- Left: CT. Right: PSMA PET, same axial level, 18F-PSMA tracer
- PET matrix 200×200, 4.1 mm in-plane voxel size
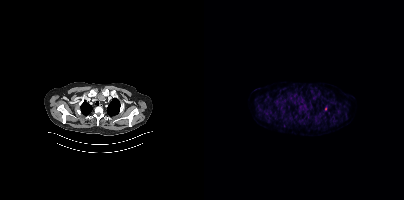
Findings: Coordinates are pixels of the whole 404×200 image, on the PET (right) panel. Small PSMA-avid focus (2 to 4 PET voxels across) near (center x, center y): (326, 108).